Two-panel axial: CT | PSMA PET, 18F-PSMA tracer. PET matrix 200×200, 4.1 mm in-plane voxel size.
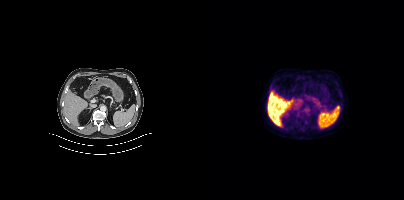
Negative for PSMA-avid disease on this slice.